- Left: CT. Right: PSMA PET, same axial level, 18F tracer
- acquired on Siemens Biograph mCT Flow 20
- slice position z = -1387 mm
- PET matrix 200×200, 4.1 mm in-plane voxel size
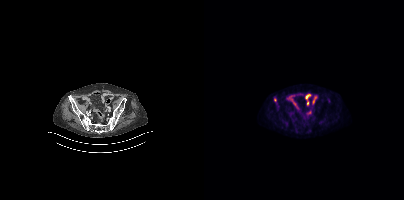
Findings: Coordinates are pixels of the whole 404×200 image, on the PET (right) panel. Small PSMA-avid focus (2 to 4 PET voxels across) near (center x, center y): (275, 99).